- face de-identified by blanking a block of the head
- Paired axial CT (left) and PSMA PET (right), 18F tracer
- slice 398 of 450
- PET matrix 200×200, 4.1 mm in-plane voxel size
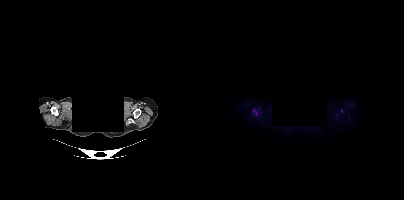
Findings: Coordinates are pixels of the whole 404×200 image, on the PET (right) panel. (showing 1 of 3 foci) Small PSMA-avid focus (2 to 4 PET voxels across) near (center x, center y): (253, 110).